Technique: Paired axial CT (left) and PSMA PET (right), [18F]PSMA-1007 tracer.
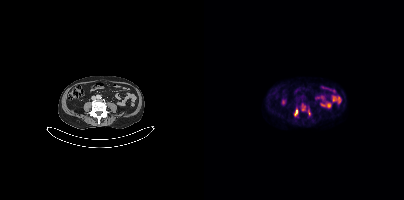
Findings: Coordinates are pixels of the whole 404×200 image, on the PET (right) panel. PSMA-avid tumor lesion bounding boxes (x0,y0,x1,y1): [294,109,298,116] [302,106,305,110]. Small PSMA-avid focus (2 to 4 PET voxels across) near (center x, center y): (309, 112).